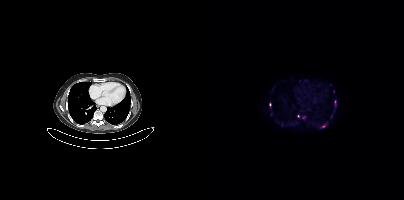
modality: PSMA PET/CT | tracer: 68Ga | view: axial | PET matrix: 200×200
Coordinates are pixels of the whole 404×200 image, on the PET (right) panel. (showing 2 of 6 foci) Small PSMA-avid foci (2 to 4 PET voxels across) near (center x, center y): (323, 126), (270, 105).